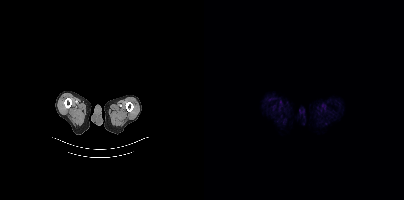
Negative for PSMA-avid disease on this slice. Left: CT. Right: PSMA PET, same axial level, [18F]PSMA-1007 tracer.